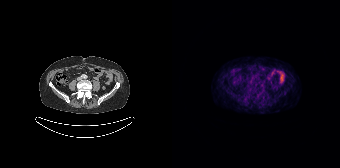
No tumor lesions annotated on this slice. Two-panel axial: CT | PSMA PET, 68Ga-PSMA tracer. PET matrix 168×168, 4.1 mm in-plane voxel size.